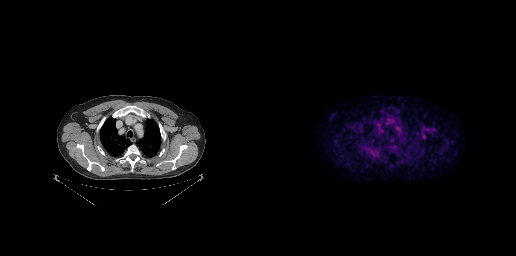
{"modality":"PSMA PET/CT","view":"axial","tracer":"18F","image_size":[516,256],"boxes_on":"pet_panel","coord_format":"x0,y0,x1,y1","psma_avid_lesions":false}